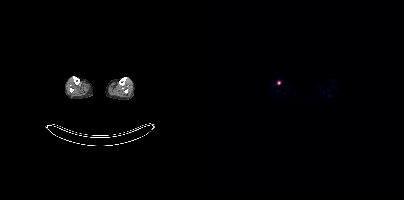
Coordinates are pixels of the whole 404×200 image, on the PET (right) panel. Small PSMA-avid focus (2 to 4 PET voxels across) near (center x, center y): (278, 82).